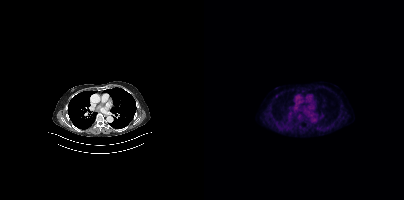
Two-panel axial: CT | PSMA PET, [18F]PSMA-1007 tracer. Slice position z = -1047 mm. Coordinates are pixels of the whole 404×200 image, on the PET (right) panel. Small PSMA-avid focus (2 to 4 PET voxels across) near (center x, center y): (276, 96).